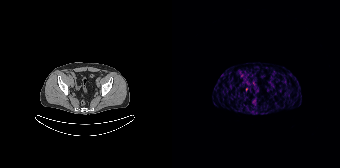
Findings: Only PSMA-avid lesion pieces thinner than 2 PET voxels on this slice (not listed).
- Left: CT. Right: PSMA PET, same axial level, [68Ga]Ga-PSMA-11 tracer
- acquired on Siemens Biograph 64-4R TruePoint
- slice position z = -1229 mm
- PET matrix 168×168, 4.1 mm in-plane voxel size